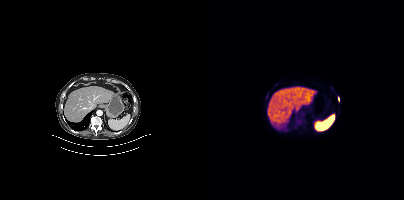
Findings: Coordinates are pixels of the whole 404×200 image, on the PET (right) panel. Small PSMA-avid focus (2 to 4 PET voxels across) near (center x, center y): (338, 98).
Technique: Left: CT. Right: PSMA PET, same axial level, 18F-PSMA tracer. acquired on Siemens Biograph mCT Flow 20. slice position z = -590 mm.